modality: PSMA PET/CT | tracer: 18F | view: axial | PET matrix: 200×200
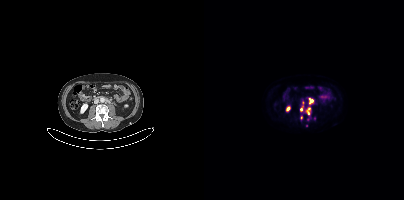
Coordinates are pixels of the whole 404×200 image, on the PET (right) panel. (showing 4 of 6 foci) PSMA-avid tumor lesion bounding boxes (x0, y0)-(x1, y1): (300, 102)-(304, 110); (309, 98)-(313, 103); (307, 108)-(310, 114). Small PSMA-avid focus (2 to 4 PET voxels across) near (center x, center y): (301, 117).